Technique: Left: CT. Right: PSMA PET, same axial level, [18F]PSMA-1007 tracer. PET matrix 200×200, 4.1 mm in-plane voxel size.
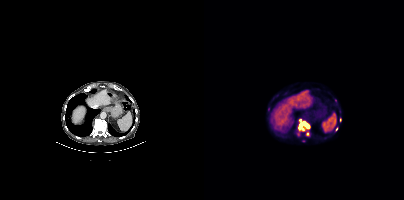
Findings: Coordinates are pixels of the whole 404×200 image, on the PET (right) panel. PSMA-avid tumor lesion bounding box (x1, y1, x2, y2): x1=299 y1=119 x2=309 y2=130. Small PSMA-avid foci (2 to 4 PET voxels across) near (center x, center y): (307, 133) | (298, 133) | (268, 109) | (340, 120) | (336, 129) | (335, 100).